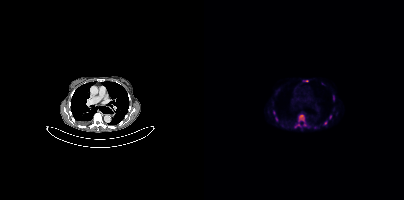
{"modality":"PSMA PET/CT","view":"axial","tracer":"18F-PSMA","image_size":[404,200],"boxes_on":"pet_panel","coord_format":"x0,y0,x1,y1","partial":true,"lesion_bboxes":[[298,114,304,121],[295,124,300,127]],"small_foci_centers":[[325,122],[333,97],[306,80],[330,116],[305,124],[276,119],[273,112]]}